- Paired axial CT (left) and PSMA PET (right), [18F]PSMA-1007 tracer
- PET matrix 200×200, 4.1 mm in-plane voxel size
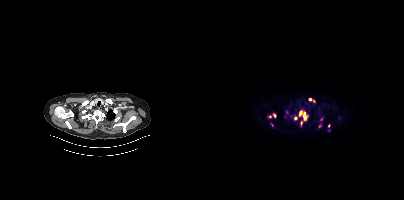
Findings: Coordinates are pixels of the whole 404×200 image, on the PET (right) panel. (showing 9 of 11 foci) PSMA-avid tumor lesion bounding boxes (x1, y1, x2, y2): x1=299 y1=110 x2=308 y2=120; x1=301 y1=121 x2=302 y2=125. Small PSMA-avid foci (2 to 4 PET voxels across) near (center x, center y): (295, 118); (310, 99); (274, 115); (314, 101); (270, 116); (328, 125); (319, 125).